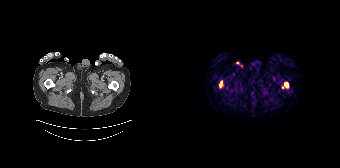
Coordinates are pixels of the whole 340×168 image, on the PET (right) panel. (showing 2 of 4 foci) PSMA-avid tumor lesion bounding box (x1, y1, x2, y2): x1=284 y1=82 x2=288 y2=87. Small PSMA-avid focus (2 to 4 PET voxels across) near (center x, center y): (282, 87).